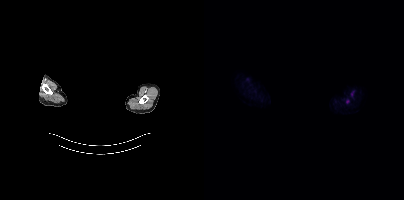
{"image_size":[404,200],"boxes_on":"pet_panel","coord_format":"x0,y0,x1,y1","lesion_bboxes":[],"small_foci_centers":[[347,101]],"modality":"PSMA PET/CT","view":"axial","tracer":"18F-PSMA","de-identification":"facial region redacted"}